- Paired axial CT (left) and PSMA PET (right), 18F-PSMA tracer
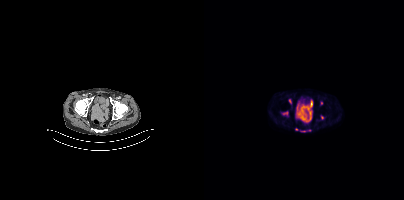
Findings: Coordinates are pixels of the whole 404×200 image, on the PET (right) panel. (showing 4 of 7 foci) PSMA-avid tumor lesion bounding box (x1, y1, x2, y2): x1=283 y1=112 x2=287 y2=114. Small PSMA-avid foci (2 to 4 PET voxels across) near (center x, center y): (290, 101); (321, 103); (296, 129).